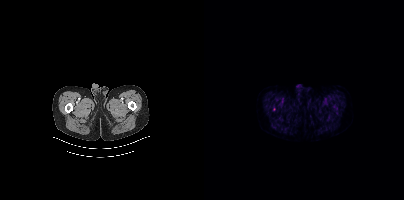
{"modality":"PSMA PET/CT","view":"axial","tracer":"[18F]PSMA-1007","image_size":[404,200],"boxes_on":"pet_panel","coord_format":"x0,y0,x1,y1","psma_avid_lesions":false}